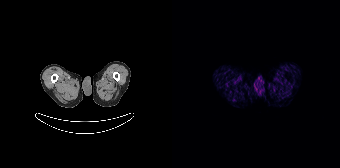
No tumor lesions annotated on this slice.
modality: PSMA PET/CT | tracer: [68Ga]Ga-PSMA-11 | view: axial | PET matrix: 168×168